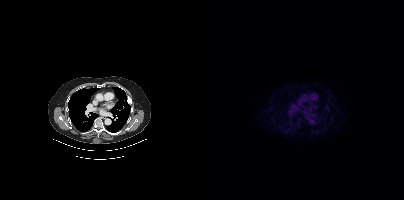
Technique: Paired axial CT (left) and PSMA PET (right), 18F tracer.
Findings: This slice has no annotated PSMA-avid lesion.